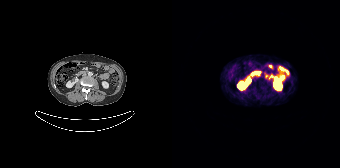
No PSMA-avid tumor lesions on this slice.